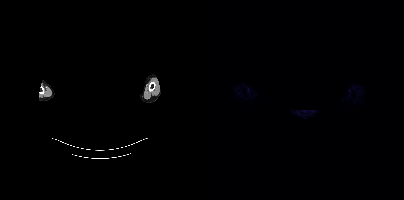
modality: PSMA PET/CT | tracer: 68Ga | view: axial | deidentification: privacy mask over head
Negative for PSMA-avid disease on this slice.